Privacy masking over the head, with the pixels inside a rectangle set to black.
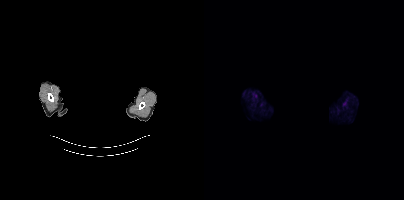
No tumor lesions annotated on this slice.